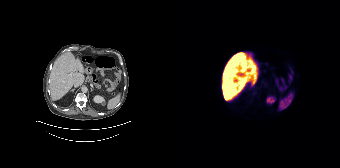
No tumor lesions annotated on this slice.